Technique: Paired axial CT (left) and PSMA PET (right), 18F tracer. slice position z = -508 mm. PET matrix 200×200, 4.1 mm in-plane voxel size.
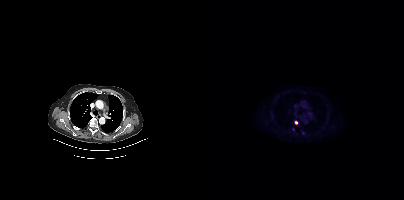
Findings: Coordinates are pixels of the whole 404×200 image, on the PET (right) panel. (showing 1 of 2 foci) PSMA-avid tumor lesion bounding box (x0,y0,x1,y1): [294,121,298,124].